Technique: Two-panel axial: CT | PSMA PET, [18F]PSMA-1007 tracer. acquired on GE Discovery 690. PET matrix 256×256, 2.7 mm in-plane voxel size.
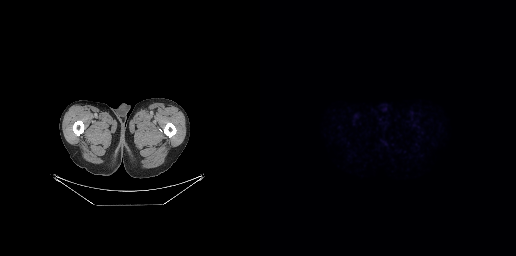
Findings: No tumor lesions annotated on this slice.